Technique: Paired axial CT (left) and PSMA PET (right), 18F-PSMA tracer. acquired on Siemens Biograph mCT Flow 20. slice 89 of 393. PET matrix 200×200, 4.1 mm in-plane voxel size.
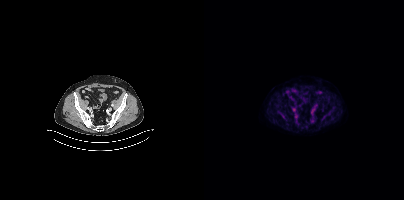
Findings: Coordinates are pixels of the whole 404×200 image, on the PET (right) panel. PSMA-avid tumor lesion bounding boxes (x1, y1, x2, y2): x1=278 y1=111 x2=287 y2=120 | x1=321 y1=115 x2=326 y2=120.